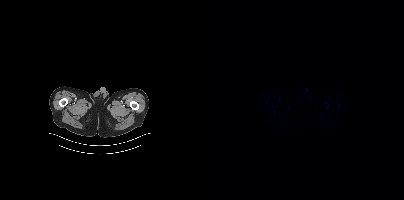
{"modality":"PSMA PET/CT","view":"axial","tracer":"18F","image_size":[404,200],"boxes_on":"pet_panel","coord_format":"x0,y0,x1,y1","psma_avid_lesions":false}